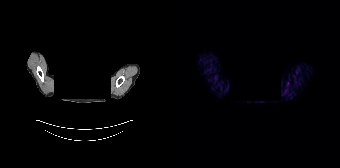
Findings: Negative for PSMA-avid disease on this slice.
Technique: Paired axial CT (left) and PSMA PET (right), 68Ga tracer.
Note: Head region blanked for anonymization (face removed).